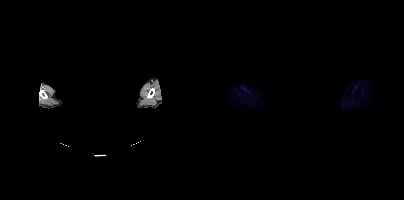
modality: PSMA PET/CT | tracer: [18F]PSMA-1007 | view: axial | PET matrix: 200×200 | deidentification: head region blanked (face removed)
Negative for PSMA-avid disease on this slice.